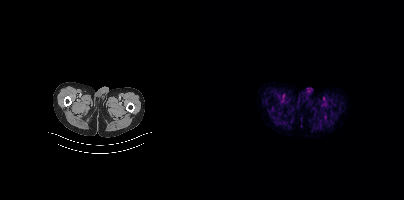
{"image_size":[404,200],"boxes_on":"pet_panel","coord_format":"x0,y0,x1,y1","psma_avid_lesions":false,"modality":"PSMA PET/CT","view":"axial","tracer":"18F-PSMA"}